Two-panel axial: CT | PSMA PET, 18F-PSMA tracer. Acquired on Siemens Biograph mCT Flow 20. PET matrix 200×200, 4.1 mm in-plane voxel size.
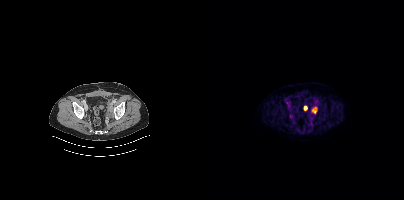
Coordinates are pixels of the whole 404×200 image, on the PET (right) panel. PSMA-avid tumor lesion bounding boxes:
| # | x0 | y0 | x1 | y1 |
|---|---|---|---|---|
| 1 | 311 | 106 | 317 | 113 |
| 2 | 304 | 106 | 307 | 110 |